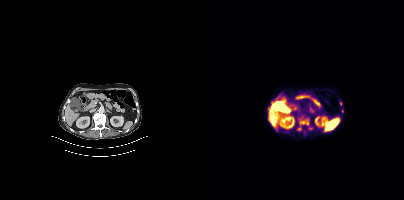
{"modality":"PSMA PET/CT","view":"axial","tracer":"[18F]PSMA-1007","image_size":[404,200],"boxes_on":"pet_panel","coord_format":"x0,y0,x1,y1","partial":true,"lesion_bboxes":[[300,122,308,124]],"small_foci_centers":[[340,103],[299,129],[342,111]]}